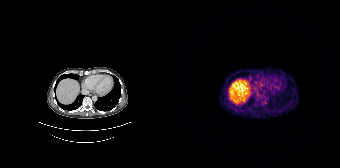
modality: PSMA PET/CT | tracer: 68Ga | view: axial | PET matrix: 168×168
This slice has no annotated PSMA-avid lesion.